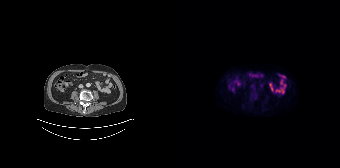
Technique: Paired axial CT (left) and PSMA PET (right), 18F tracer. slice position z = -1122 mm. PET matrix 168×168, 4.1 mm in-plane voxel size.
Findings: Negative for PSMA-avid disease on this slice.